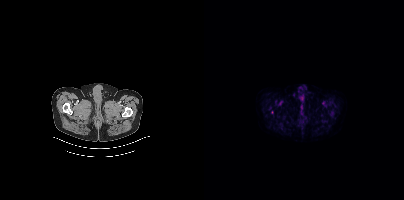
Left: CT. Right: PSMA PET, same axial level, [18F]PSMA-1007 tracer. PET matrix 200×200, 4.1 mm in-plane voxel size. This slice has no annotated PSMA-avid lesion.